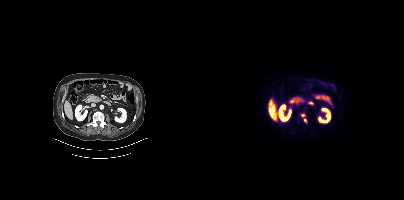
Coordinates are pixels of the whole 404×200 image, on the PET (right) panel. Small PSMA-avid foci (2 to 4 PET voxels across) near (center x, center y): (302, 115) / (305, 120). Paired axial CT (left) and PSMA PET (right), 18F tracer. Acquired on Siemens Biograph mCT Flow 20. Slice position z = -1180 mm.